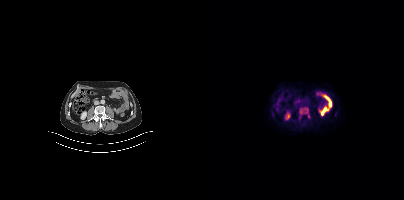
Coordinates are pixels of the whole 404×200 image, on the PET (right) panel. (showing 3 of 4 foci) PSMA-avid tumor lesion bounding box (x1, y1, x2, y2): x1=306 y1=108 x2=307 y2=112. Small PSMA-avid foci (2 to 4 PET voxels across) near (center x, center y): (301, 111) | (308, 116).